modality: PSMA PET/CT | tracer: [18F]PSMA-1007 | view: axial
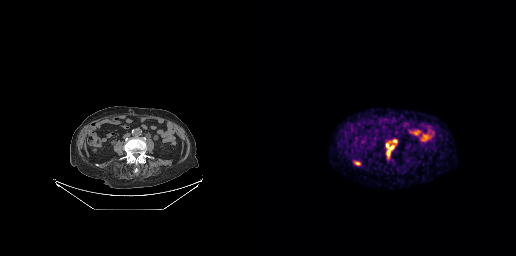
Coordinates are pixels of the whole 516×256 image, on the PET (right) panel. (showing 2 of 3 foci) PSMA-avid tumor lesion bounding box (x0, y0)-(x1, y1): (386, 143)-(394, 156). Small PSMA-avid focus (2 to 4 PET voxels across) near (center x, center y): (394, 141).